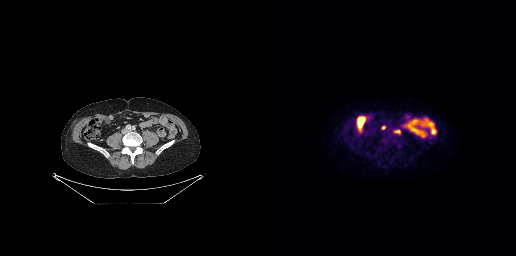
{"modality":"PSMA PET/CT","view":"axial","tracer":"18F-PSMA","image_size":[516,256],"boxes_on":"pet_panel","coord_format":"x0,y0,x1,y1","lesion_bboxes":[[394,130,399,132]],"small_foci_centers":[[383,127]]}